- Paired axial CT (left) and PSMA PET (right), 18F-PSMA tracer
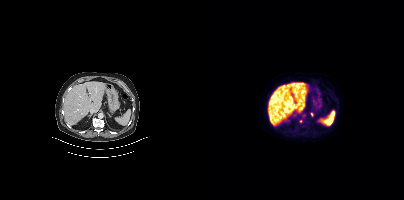
Findings: Coordinates are pixels of the whole 404×200 image, on the PET (right) panel. Small PSMA-avid foci (2 to 4 PET voxels across) near (center x, center y): (300, 121) (311, 114).